modality: PSMA PET/CT | tracer: [18F]PSMA-1007 | view: axial | PET matrix: 200×200 | deidentification: head region blacked out before release
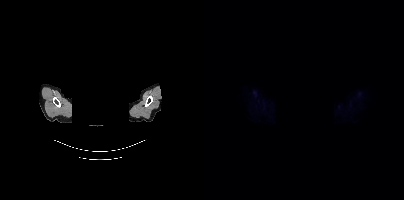
No tumor lesions annotated on this slice.